Paired axial CT (left) and PSMA PET (right), [18F]PSMA-1007 tracer. Acquired on Siemens Biograph 64-4R TruePoint. PET matrix 168×168, 4.1 mm in-plane voxel size.
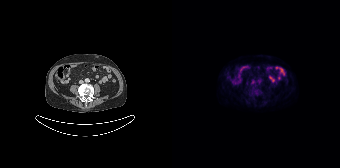
Negative for PSMA-avid disease on this slice.